Left: CT. Right: PSMA PET, same axial level, [18F]PSMA-1007 tracer. Slice position z = -885 mm.
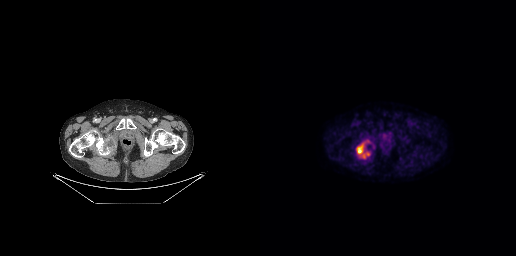
Coordinates are pixels of the whole 516×256 image, on the PET (right) panel. PSMA-avid tumor lesion bounding boxes:
| # | x0 | y0 | x1 | y1 |
|---|---|---|---|---|
| 1 | 356 | 140 | 370 | 158 |